Two-panel axial: CT | PSMA PET, [18F]PSMA-1007 tracer. Acquired on Siemens Biograph mCT Flow 20. Slice 122 of 389.
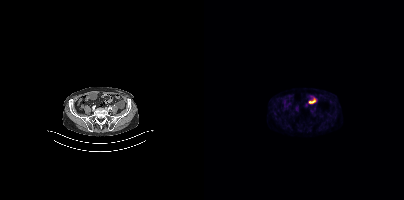
Negative for PSMA-avid disease on this slice.